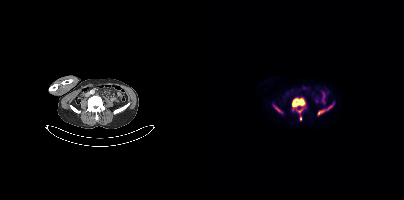
Coordinates are pixels of the whole 404×200 image, on the PET (right) panel. PSMA-avid tumor lesion bounding boxes (x0, y0)-(x1, y1): (292, 98)-(305, 113) / (318, 105)-(332, 114) / (273, 105)-(280, 111) / (300, 116)-(301, 120).